Two-panel axial: CT | PSMA PET, 18F-PSMA tracer. Acquired on GE Discovery 690. Slice position z = -472 mm. PET matrix 256×256, 2.7 mm in-plane voxel size.
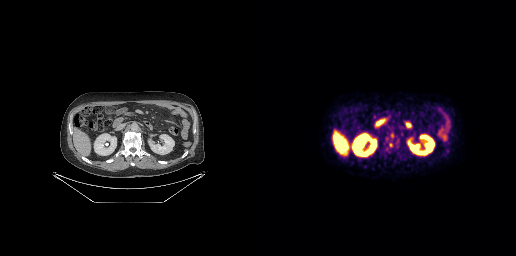
Coordinates are pixels of the whole 516×256 image, on the PET (right) panel. (showing 1 of 5 foci) PSMA-avid tumor lesion bounding box (x0,y0,x1,y1): [389,143,392,147].